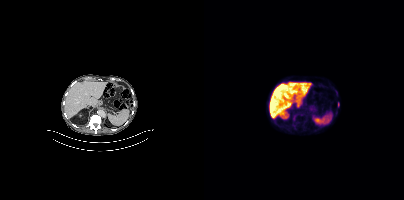
Coordinates are pixels of the whole 404×200 image, on the PET (right) panel. Small PSMA-avid focus (2 to 4 PET voxels across) near (center x, center y): (338, 104).